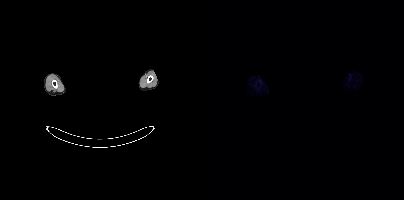
Any black rectangle over the head is a privacy mask, not anatomy. Left: CT. Right: PSMA PET, same axial level, 18F-PSMA tracer. Negative for PSMA-avid disease on this slice.